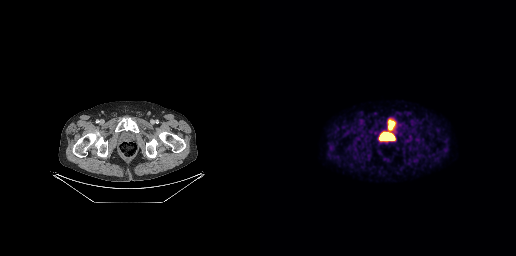
Technique: Two-panel axial: CT | PSMA PET, [18F]PSMA-1007 tracer. acquired on GE Discovery 690. slice 46 of 263. PET matrix 256×256, 2.7 mm in-plane voxel size.
Findings: Coordinates are pixels of the whole 516×256 image, on the PET (right) panel. PSMA-avid tumor lesion bounding box (x1, y1, x2, y2): x1=388 y1=120 x2=394 y2=127.